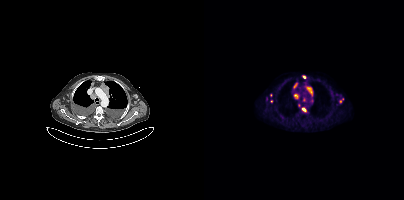
Coordinates are pixels of the whole 404×200 image, on the PET (right) panel. (showing 7 of 10 foci) PSMA-avid tumor lesion bounding boxes (x0, y0)-(x1, y1): (306, 87)-(312, 95); (302, 107)-(306, 112); (294, 94)-(298, 98); (302, 75)-(306, 78); (294, 83)-(297, 87). Small PSMA-avid foci (2 to 4 PET voxels across) near (center x, center y): (271, 101); (271, 95). Paired axial CT (left) and PSMA PET (right), [18F]PSMA-1007 tracer. Acquired on Siemens Biograph mCT Flow 20.